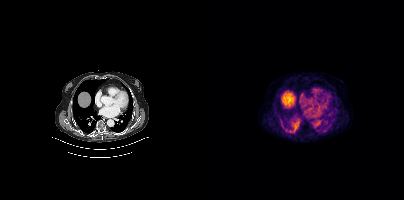
{"modality":"PSMA PET/CT","view":"axial","tracer":"18F","image_size":[404,200],"boxes_on":"pet_panel","coord_format":"x0,y0,x1,y1","psma_avid_lesions":false}